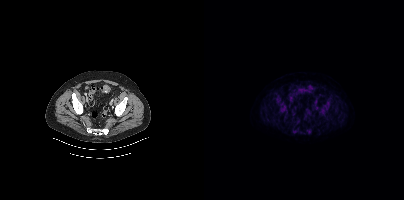
Paired axial CT (left) and PSMA PET (right), 18F-PSMA tracer. Slice 118 of 464.
Coordinates are pixels of the whole 404×200 image, on the PET (right) panel. PSMA-avid tumor lesion bounding boxes:
| # | x0 | y0 | x1 | y1 |
|---|---|---|---|---|
| 1 | 320 | 108 | 326 | 115 |
| 2 | 279 | 107 | 287 | 112 |
| 3 | 276 | 95 | 280 | 103 |
| 4 | 307 | 129 | 311 | 133 |
| 5 | 284 | 113 | 287 | 117 |
Small PSMA-avid focus (2 to 4 PET voxels across) near (center x, center y): (328, 103).